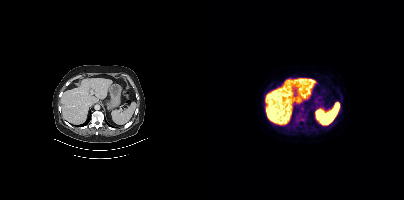
Coordinates are pixels of the whole 404×200 image, on the PET (right) panel. (showing 3 of 4 foci) PSMA-avid tumor lesion bounding boxes (x0,y0,x1,y1): [293,111,305,126]; [303,120,306,124]. Small PSMA-avid focus (2 to 4 PET voxels across) near (center x, center y): (340, 97).